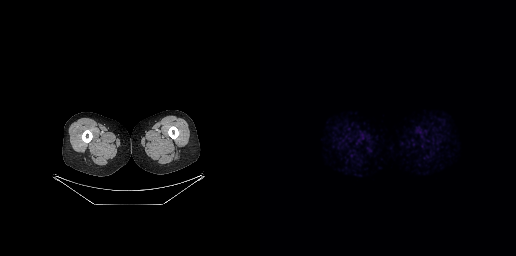
Findings: Negative for PSMA-avid disease on this slice.
Technique: Two-panel axial: CT | PSMA PET, 18F tracer. acquired on GE Discovery 690. PET matrix 256×256, 2.7 mm in-plane voxel size.